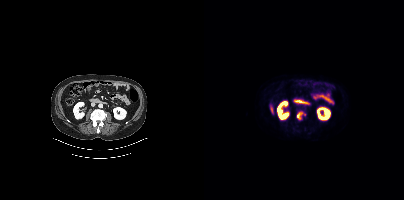
{"modality":"PSMA PET/CT","view":"axial","tracer":"18F","image_size":[404,200],"boxes_on":"pet_panel","coord_format":"x0,y0,x1,y1","partial":true,"lesion_bboxes":[[297,112,302,119]]}